- Paired axial CT (left) and PSMA PET (right), [18F]PSMA-1007 tracer
- slice position z = -390 mm
- PET matrix 200×200, 4.1 mm in-plane voxel size
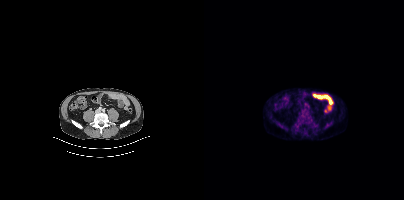
Findings: Coordinates are pixels of the whole 404×200 image, on the PET (right) panel. PSMA-avid tumor lesion bounding box (x0, y0)-(x1, y1): (302, 115)-(312, 125).